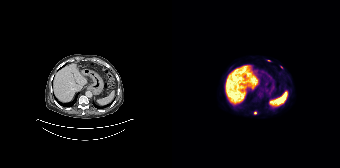
Technique: Two-panel axial: CT | PSMA PET, 18F tracer. slice 98 of 165. PET matrix 168×168, 4.1 mm in-plane voxel size.
Findings: Coordinates are pixels of the whole 340×168 image, on the PET (right) panel. Small PSMA-avid foci (2 to 4 PET voxels across) near (center x, center y): (255, 112); (268, 60); (281, 67).